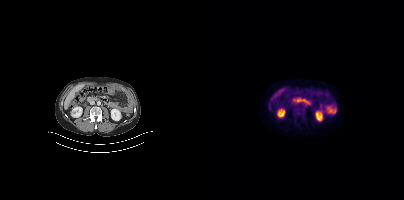
Paired axial CT (left) and PSMA PET (right), 18F-PSMA tracer. Acquired on Siemens Biograph mCT Flow 20. PET matrix 200×200, 4.1 mm in-plane voxel size. Negative for PSMA-avid disease on this slice.